Left: CT. Right: PSMA PET, same axial level, [18F]PSMA-1007 tracer. PET matrix 200×200, 4.1 mm in-plane voxel size.
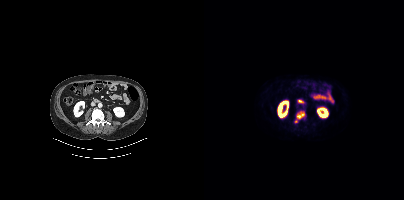
Coordinates are pixels of the whole 404×200 image, on the PET (right) panel. PSMA-avid tumor lesion bounding boxes:
| # | x0 | y0 | x1 | y1 |
|---|---|---|---|---|
| 1 | 297 | 112 | 304 | 118 |
Small PSMA-avid focus (2 to 4 PET voxels across) near (center x, center y): (295, 121).